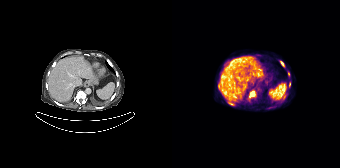
Findings: Coordinates are pixels of the whole 340×168 image, on the PET (right) panel. (showing 5 of 7 foci) PSMA-avid tumor lesion bounding boxes (x0,y0,x1,y1): [248,91,256,100] [280,61,284,66] [289,82,290,86]. Small PSMA-avid foci (2 to 4 PET voxels across) near (center x, center y): (228, 102) (288, 74).
Technique: Two-panel axial: CT | PSMA PET, 68Ga tracer. slice 101 of 165. PET matrix 168×168, 4.1 mm in-plane voxel size.